modality: PSMA PET/CT | tracer: 18F-PSMA | view: axial
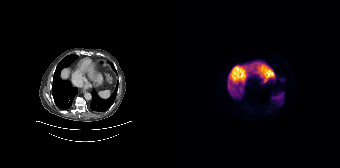
No tumor lesions annotated on this slice.